- Two-panel axial: CT | PSMA PET, 68Ga tracer
- PET matrix 200×200, 4.1 mm in-plane voxel size
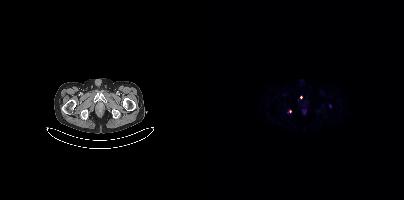
Findings: Coordinates are pixels of the whole 404×200 image, on the PET (right) panel. (showing 2 of 3 foci) Small PSMA-avid foci (2 to 4 PET voxels across) near (center x, center y): (330, 105) / (300, 97).